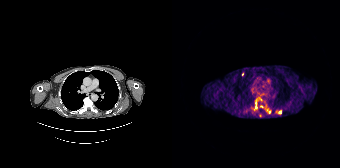
Left: CT. Right: PSMA PET, same axial level, 68Ga-PSMA tracer. Slice position z = -268 mm. PET matrix 168×168, 4.1 mm in-plane voxel size.
Coordinates are pixels of the whole 340×168 image, on the PET (right) panel. PSMA-avid tumor lesion bounding boxes (partial; 1 more focus not listed):
| # | x0 | y0 | x1 | y1 |
|---|---|---|---|---|
| 1 | 267 | 109 | 270 | 113 |
Small PSMA-avid foci (2 to 4 PET voxels across) near (center x, center y): (261, 106); (279, 111); (242, 74); (255, 107); (260, 115).